Technique: Two-panel axial: CT | PSMA PET, 68Ga-PSMA tracer. slice position z = -755 mm.
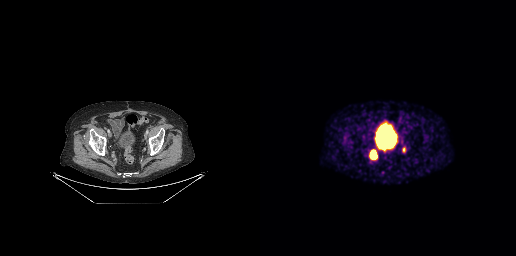
Findings: Coordinates are pixels of the whole 516×256 image, on the PET (right) panel. PSMA-avid tumor lesion bounding boxes (x0, y0)-(x1, y1): (372, 151)-(375, 157) / (402, 148)-(405, 152).